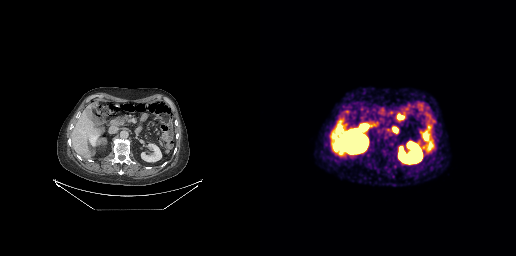
Paired axial CT (left) and PSMA PET (right), [68Ga]Ga-PSMA-11 tracer. Acquired on GE Discovery 690. No PSMA-avid tumor lesions on this slice.